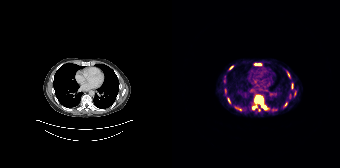
- Paired axial CT (left) and PSMA PET (right), [68Ga]Ga-PSMA-11 tracer
- acquired on Siemens Biograph 64-4R TruePoint
- slice position z = -380 mm
Findings: Coordinates are pixels of the whole 340×168 image, on the PET (right) panel. (showing 9 of 11 foci) PSMA-avid tumor lesion bounding boxes (x0,y0,x1,y1): [254,95,267,109] [254,63,261,65] [252,105,257,109] [283,102,287,107] [287,72,290,77] [228,98,230,102]. Small PSMA-avid foci (2 to 4 PET voxels across) near (center x, center y): (231, 67) (225, 90) (240, 109).